Paired axial CT (left) and PSMA PET (right), [18F]PSMA-1007 tracer. Acquired on Siemens Biograph mCT Flow 20. Slice 58 of 395.
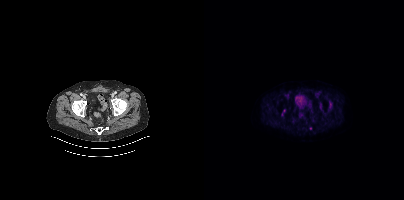
Coordinates are pixels of the whole 404×200 image, on the PET (right) panel. (showing 1 of 3 foci) Small PSMA-avid focus (2 to 4 PET voxels across) near (center x, center y): (310, 128).